Left: CT. Right: PSMA PET, same axial level, [18F]PSMA-1007 tracer. Acquired on Siemens Biograph mCT Flow 20. Slice 265 of 405.
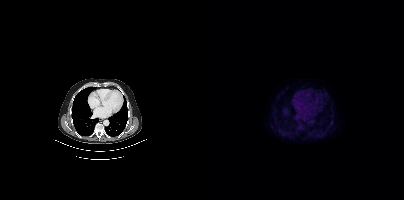
Coordinates are pixels of the whole 404×200 image, on the PET (right) panel. Small PSMA-avid focus (2 to 4 PET voxels across) near (center x, center y): (331, 122).